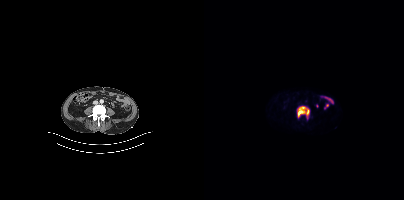
modality: PSMA PET/CT | tracer: 18F-PSMA | view: axial
Coordinates are pixels of the whole 404×200 image, on the PET (right) panel. PSMA-avid tumor lesion bounding box (x0,y0,x1,y1): [297,106,309,119].